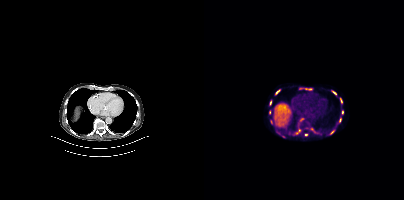
modality: PSMA PET/CT | tracer: 18F-PSMA | view: axial | PET matrix: 200×200
Coordinates are pixels of the whole 404×200 image, on the PET (right) panel. PSMA-avid tumor lesion bounding boxes (x0,y0,x1,y1): [331,90,336,95]; [296,129,300,134]; [275,89,280,94]; [340,97,342,103]; [330,130,334,134]; [341,110,343,114]; [339,117,341,122]; [305,88,310,89]. Small PSMA-avid foci (2 to 4 PET voxels across) near (center x, center y): (270, 102); (312, 129); (306, 134); (269, 112); (271, 122).